- Two-panel axial: CT | PSMA PET, 18F-PSMA tracer
- acquired on Siemens Biograph mCT Flow 20
- slice 256 of 403
- PET matrix 200×200, 4.1 mm in-plane voxel size
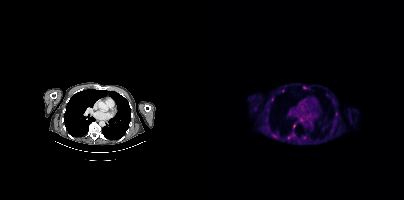
Findings: Coordinates are pixels of the whole 404×200 image, on the PET (right) panel. (showing 5 of 6 foci) PSMA-avid tumor lesion bounding box (x1, y1, x2, y2): x1=303 y1=86 x2=307 y2=89. Small PSMA-avid foci (2 to 4 PET voxels across) near (center x, center y): (272, 99) / (305, 137) / (283, 90) / (288, 137).